- Left: CT. Right: PSMA PET, same axial level, [18F]PSMA-1007 tracer
- acquired on Siemens Biograph mCT Flow 20
- slice position z = 258 mm
- PET matrix 200×200, 4.1 mm in-plane voxel size
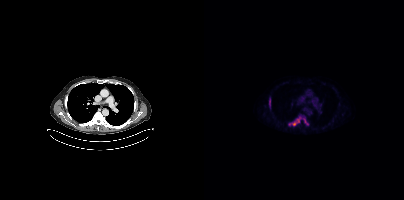
Findings: Coordinates are pixels of the whole 404×200 image, on the PET (right) panel. PSMA-avid tumor lesion bounding boxes (x0,y0,x1,y1): [289,116,308,125] [269,98,270,107].